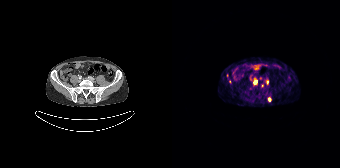
Coordinates are pixels of the whole 340×168 image, on the PET (right) panel. Small PSMA-avid foci (2 to 4 PET voxels across) near (center x, center y): (255, 82) / (269, 99) / (267, 82) / (229, 80).
modality: PSMA PET/CT | tracer: [68Ga]Ga-PSMA-11 | view: axial | PET matrix: 168×168